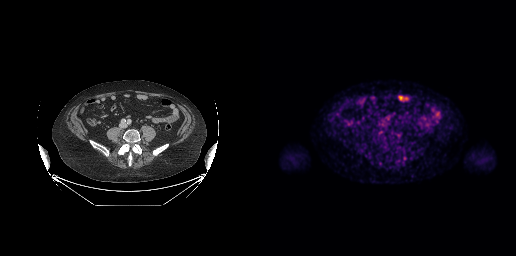
No PSMA-avid tumor lesions on this slice.